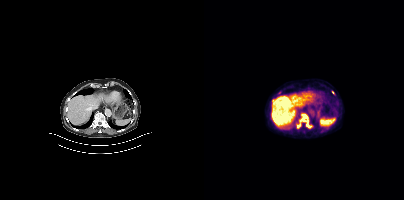
Coordinates are pixels of the whole 404×200 image, on the PET (right) panel. PSMA-avid tumor lesion bounding boxes:
| # | x0 | y0 | x1 | y1 |
|---|---|---|---|---|
| 1 | 297 | 114 | 311 | 128 |
Small PSMA-avid foci (2 to 4 PET voxels across) near (center x, center y): (272, 100); (334, 121); (333, 92).
Paired axial CT (left) and PSMA PET (right), [18F]PSMA-1007 tracer. Slice 228 of 407.